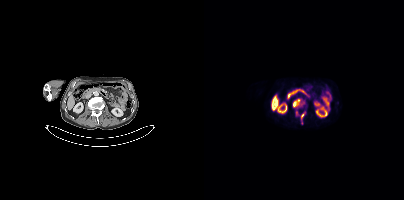
Coordinates are pixels of the whole 404×200 image, on the PET (right) panel. PSMA-avid tumor lesion bounding boxes:
| # | x0 | y0 | x1 | y1 |
|---|---|---|---|---|
| 1 | 293 | 99 | 302 | 108 |
| 2 | 296 | 110 | 298 | 115 |
| 3 | 301 | 114 | 304 | 118 |
Paired axial CT (left) and PSMA PET (right), 18F-PSMA tracer. Acquired on Siemens Biograph mCT Flow 20. Slice position z = -1264 mm.